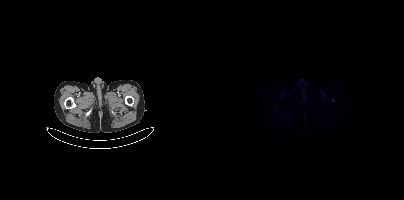
Two-panel axial: CT | PSMA PET, [68Ga]Ga-PSMA-11 tracer. Acquired on Siemens Biograph mCT Flow 20. Slice 32 of 411. Only PSMA-avid lesion pieces thinner than 2 PET voxels on this slice (not listed).